Paired axial CT (left) and PSMA PET (right), 18F tracer. Acquired on Siemens Biograph mCT Flow 20. Slice 73 of 413. PET matrix 200×200, 4.1 mm in-plane voxel size.
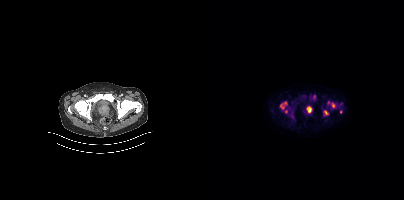
Coordinates are pixels of the whole 404×200 image, on the PET (right) panel. PSMA-avid tumor lesion bounding boxes:
| # | x0 | y0 | x1 | y1 |
|---|---|---|---|---|
| 1 | 279 | 102 | 287 | 113 |
| 2 | 307 | 106 | 311 | 112 |
| 3 | 324 | 110 | 328 | 114 |
| 4 | 331 | 103 | 334 | 107 |
Small PSMA-avid foci (2 to 4 PET voxels across) near (center x, center y): (340, 111); (328, 102).